Technique: Paired axial CT (left) and PSMA PET (right), [68Ga]Ga-PSMA-11 tracer. slice position z = -654 mm. PET matrix 168×168, 4.1 mm in-plane voxel size.
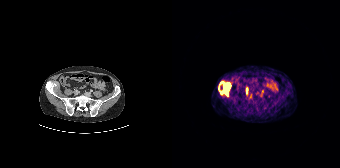
Findings: Coordinates are pixels of the whole 340×168 image, on the PET (right) panel. PSMA-avid tumor lesion bounding boxes (x0, y0)-(x1, y1): (219, 82)-(230, 96) / (246, 88)-(247, 93).